- Two-panel axial: CT | PSMA PET, 68Ga-PSMA tracer
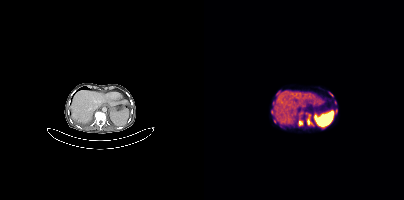
Findings: Coordinates are pixels of the whole 404×200 image, on the PET (right) panel. (showing 5 of 7 foci) PSMA-avid tumor lesion bounding boxes (x0,y0,x1,y1): [307,114,311,124]; [299,120,302,125]; [271,109,273,113]. Small PSMA-avid foci (2 to 4 PET voxels across) near (center x, center y): (274, 121); (331, 94).